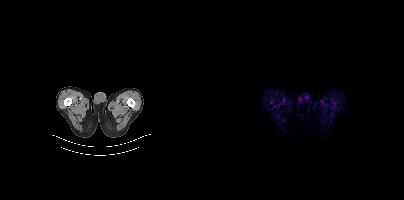
No PSMA-avid tumor lesions on this slice. Paired axial CT (left) and PSMA PET (right), 18F-PSMA tracer.